modality: PSMA PET/CT | tracer: 68Ga | view: axial | PET matrix: 168×168
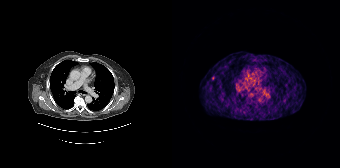
Coordinates are pixels of the whole 340×168 image, on the PET (right) panel. Small PSMA-avid focus (2 to 4 PET voxels across) near (center x, center y): (213, 77).